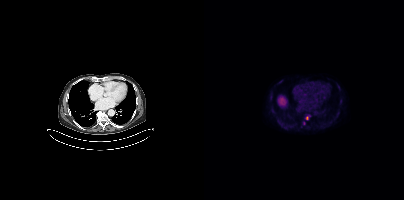
Technique: Left: CT. Right: PSMA PET, same axial level, [18F]PSMA-1007 tracer. slice 258 of 403.
Findings: Only PSMA-avid lesion pieces thinner than 2 PET voxels on this slice (not listed).